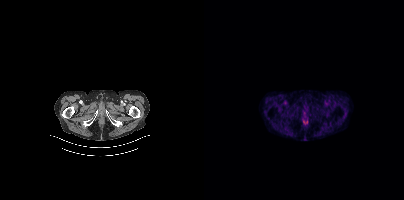
Two-panel axial: CT | PSMA PET, 68Ga-PSMA tracer. Acquired on Siemens Biograph mCT Flow 20. Slice position z = -1092 mm. No PSMA-avid tumor lesions on this slice.